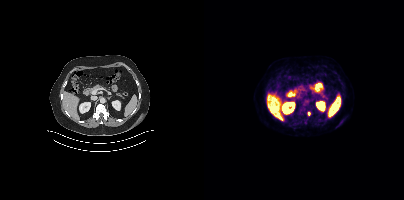
Coordinates are pixels of the whole 404×200 image, on the PET (right) panel. Small PSMA-avid focus (2 to 4 PET voxels across) near (center x, center y): (308, 113). Left: CT. Right: PSMA PET, same axial level, 18F-PSMA tracer. PET matrix 200×200, 4.1 mm in-plane voxel size.